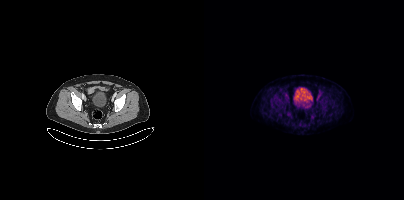
Negative for PSMA-avid disease on this slice.